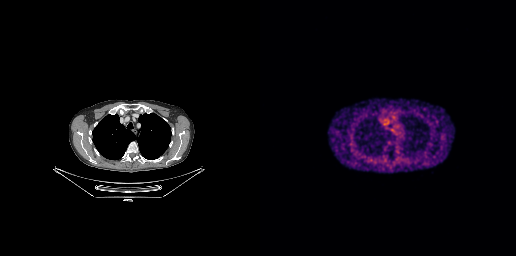
{"image_size":[516,256],"boxes_on":"pet_panel","coord_format":"x0,y0,x1,y1","psma_avid_lesions":false,"modality":"PSMA PET/CT","view":"axial","tracer":"68Ga"}